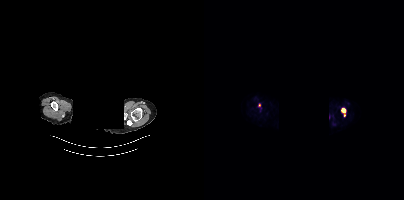
Coordinates are pixels of the whole 404×200 image, on the PET (right) panel. PSMA-avid tumor lesion bounding box (x0,y0,x1,y1): [341,108,346,116]. Small PSMA-avid focus (2 to 4 PET voxels across) near (center x, center y): (259, 105). De-identified by setting a box covering the face to black before release. Left: CT. Right: PSMA PET, same axial level, [18F]PSMA-1007 tracer. Acquired on Siemens Biograph mCT Flow 20.